Technique: Paired axial CT (left) and PSMA PET (right), [18F]PSMA-1007 tracer. slice position z = -1557 mm.
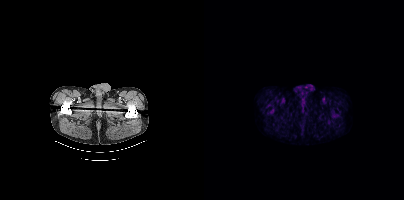
Findings: Negative for PSMA-avid disease on this slice.